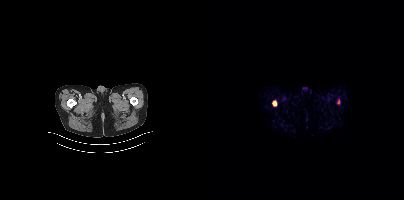
Coordinates are pixels of the whole 404×200 image, on the PET (right) panel. PSMA-avid tumor lesion bounding box (x1, y1, x2, y2): x1=272 y1=100 x2=276 y2=105. Small PSMA-avid focus (2 to 4 PET voxels across) near (center x, center y): (338, 102).
modality: PSMA PET/CT | tracer: 18F-PSMA | view: axial